Technique: Left: CT. Right: PSMA PET, same axial level, [18F]PSMA-1007 tracer.
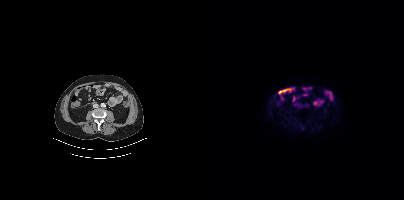
Findings: Negative for PSMA-avid disease on this slice.